Paired axial CT (left) and PSMA PET (right), 68Ga-PSMA tracer. PET matrix 256×256, 2.7 mm in-plane voxel size.
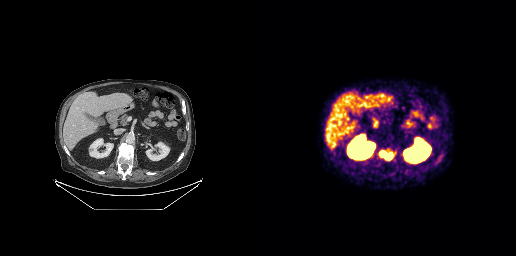
Coordinates are pixels of the whole 516×256 image, on the PET (right) panel. PSMA-avid tumor lesion bounding box (x0, y0)-(x1, y1): (378, 149)-(395, 160).